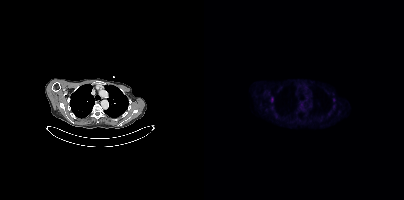
Findings: Coordinates are pixels of the whole 404×200 image, on the PET (right) panel. Small PSMA-avid focus (2 to 4 PET voxels across) near (center x, center y): (272, 99).
Technique: Two-panel axial: CT | PSMA PET, 18F-PSMA tracer. slice 316 of 409.